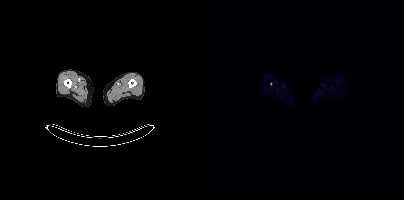
Coordinates are pixels of the whole 404×200 image, on the PET (right) panel. Small PSMA-avid focus (2 to 4 PET voxels across) near (center x, center y): (270, 83).